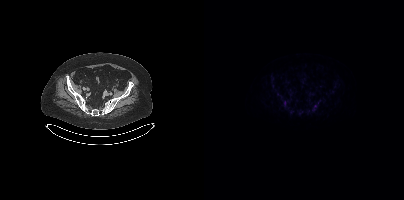
Negative for PSMA-avid disease on this slice. Left: CT. Right: PSMA PET, same axial level, 18F tracer. Acquired on Siemens Biograph mCT Flow 20. PET matrix 200×200, 4.1 mm in-plane voxel size.